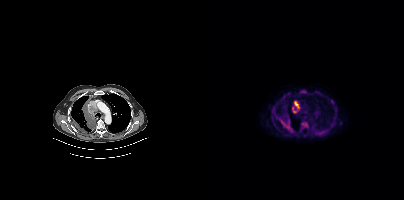
{"modality":"PSMA PET/CT","view":"axial","tracer":"[18F]PSMA-1007","image_size":[404,200],"boxes_on":"pet_panel","coord_format":"x0,y0,x1,y1","partial":true,"lesion_bboxes":[[281,118,292,131],[294,101,299,108],[299,91,304,93]],"small_foci_centers":[[294,111]]}